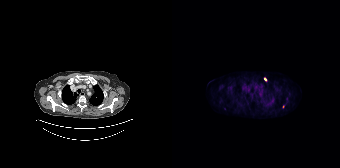
Coordinates are pixels of the whole 340×168 image, on the PET (right) panel. Small PSMA-avid foci (2 to 4 PET voxels across) near (center x, center y): (265, 79) / (283, 106).